Technique: Left: CT. Right: PSMA PET, same axial level, 18F tracer. acquired on Siemens Biograph mCT Flow 20. PET matrix 200×200, 4.1 mm in-plane voxel size.
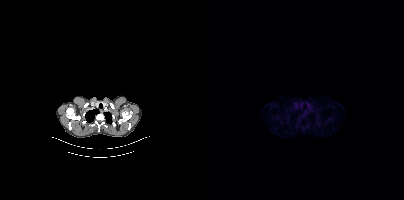
Findings: Negative for PSMA-avid disease on this slice.